Technique: Paired axial CT (left) and PSMA PET (right), [18F]PSMA-1007 tracer.
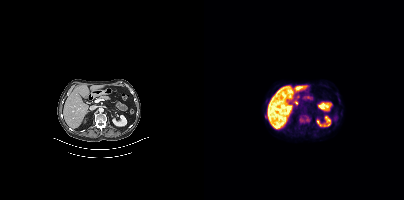
Findings: Coordinates are pixels of the whole 404×200 image, on the PET (right) panel. PSMA-avid tumor lesion bounding box (x1, y1, x2, y2): x1=300 y1=115 x2=310 y2=123.